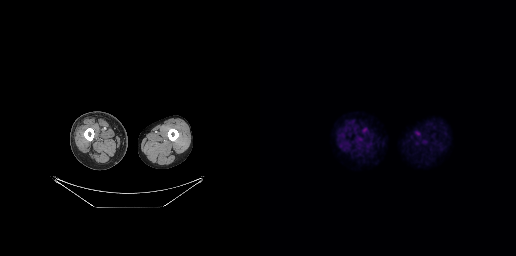
No PSMA-avid tumor lesions on this slice.